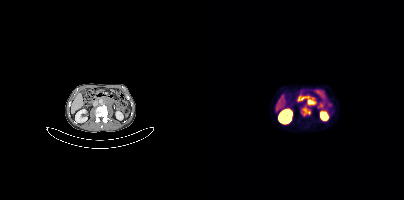
{"modality":"PSMA PET/CT","view":"axial","tracer":"68Ga","image_size":[404,200],"boxes_on":"pet_panel","coord_format":"x0,y0,x1,y1","lesion_bboxes":[[301,106,311,116],[305,96,316,106]]}